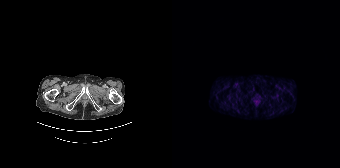
{"modality":"PSMA PET/CT","view":"axial","tracer":"[68Ga]Ga-PSMA-11","image_size":[340,168],"boxes_on":"pet_panel","coord_format":"x0,y0,x1,y1","psma_avid_lesions":false}